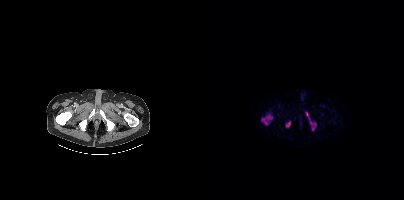
Technique: Paired axial CT (left) and PSMA PET (right), [18F]PSMA-1007 tracer. acquired on Siemens Biograph mCT Flow 20.
Findings: Coordinates are pixels of the whole 404×200 image, on the PET (right) panel. (showing 5 of 6 foci) PSMA-avid tumor lesion bounding boxes (x0, y0)-(x1, y1): (261, 113)-(271, 124) / (286, 121)-(290, 127) / (310, 121)-(316, 127) / (306, 112)-(308, 116). Small PSMA-avid focus (2 to 4 PET voxels across) near (center x, center y): (313, 128).